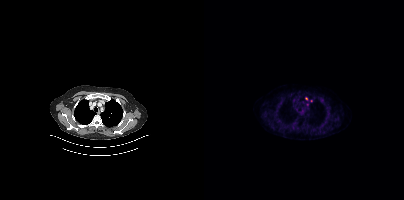
{"modality":"PSMA PET/CT","view":"axial","tracer":"18F","image_size":[404,200],"boxes_on":"pet_panel","coord_format":"x0,y0,x1,y1","lesion_bboxes":[],"small_foci_centers":[[306,98]]}